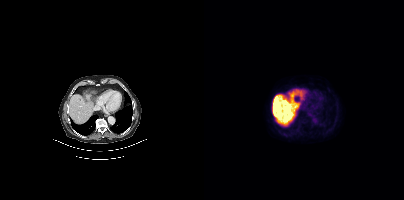
Left: CT. Right: PSMA PET, same axial level, 18F-PSMA tracer. Slice position z = -494 mm. PET matrix 200×200, 4.1 mm in-plane voxel size. No tumor lesions annotated on this slice.